modality: PSMA PET/CT | tracer: 18F | view: axial | PET matrix: 200×200
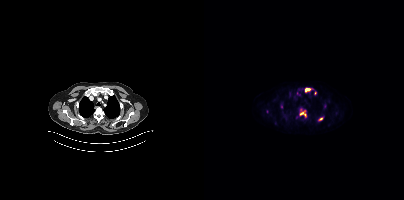
Coordinates are pixels of the whole 404×200 image, on the PET (right) panel. (showing 4 of 5 foci) PSMA-avid tumor lesion bounding boxes (x1, y1, x2, y2): x1=300 y1=110 x2=306 y2=116 | x1=305 y1=88 x2=311 y2=92 | x1=318 y1=116 x2=323 y2=121. Small PSMA-avid focus (2 to 4 PET voxels across) near (center x, center y): (315, 93).